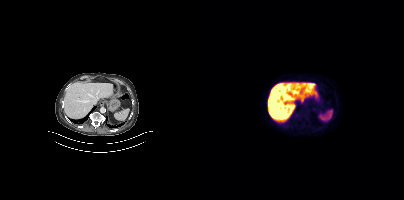
Two-panel axial: CT | PSMA PET, [18F]PSMA-1007 tracer. No tumor lesions annotated on this slice.